Technique: Paired axial CT (left) and PSMA PET (right), 68Ga-PSMA tracer. acquired on Siemens Biograph mCT Flow 20. slice position z = -1190 mm. PET matrix 200×200, 4.1 mm in-plane voxel size.
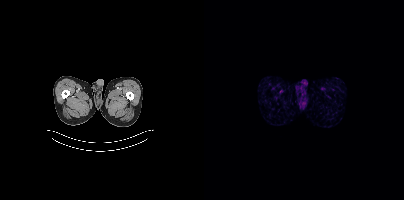
Findings: No tumor lesions annotated on this slice.